Technique: Paired axial CT (left) and PSMA PET (right), 18F-PSMA tracer.
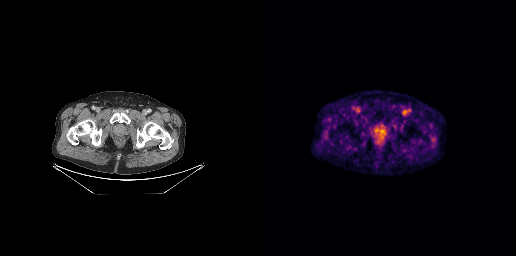
Findings: Coordinates are pixels of the whole 516×256 image, on the PET (right) panel. PSMA-avid tumor lesion bounding box (x1, y1, x2, y2): x1=380 y1=129 x2=384 y2=132.